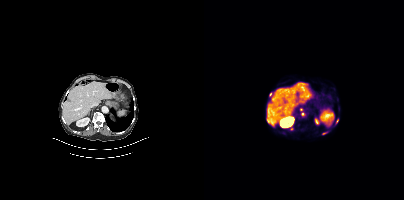
Coordinates are pixels of the whole 404×200 image, on the PET (right) panel. PSMA-avid tumor lesion bounding boxes (partial; 1 more focus not listed):
| # | x0 | y0 | x1 | y1 |
|---|---|---|---|---|
| 1 | 302 | 112 | 306 | 115 |
| 2 | 322 | 132 | 327 | 134 |
Small PSMA-avid foci (2 to 4 PET voxels across) near (center x, center y): (291, 128); (268, 121); (337, 120); (301, 109).
Left: CT. Right: PSMA PET, same axial level, 68Ga tracer. Slice 207 of 409.